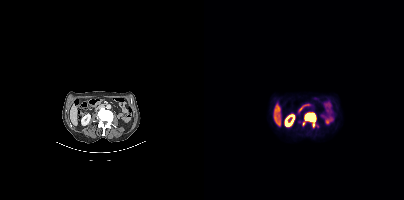
{"modality":"PSMA PET/CT","view":"axial","tracer":"18F-PSMA","image_size":[404,200],"boxes_on":"pet_panel","coord_format":"x0,y0,x1,y1","lesion_bboxes":[[305,113,315,127]],"small_foci_centers":[[303,123]]}